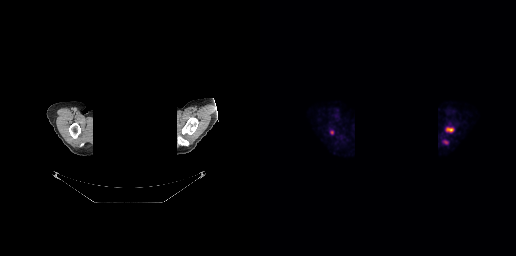
A rectangular block over the head has been blanked out for de-identification.
Coordinates are pixels of the whole 516×256 image, on the PET (right) panel. PSMA-avid tumor lesion bounding boxes (x1, y1, x2, y2): x1=445 y1=127 x2=454 y2=132 / x1=330 y1=130 x2=334 y2=134. Small PSMA-avid focus (2 to 4 PET voxels across) near (center x, center y): (445, 142).